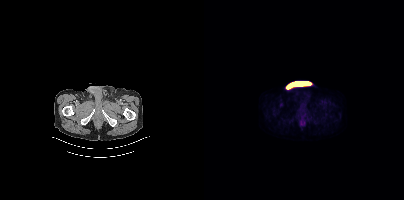
This slice has no annotated PSMA-avid lesion. Two-panel axial: CT | PSMA PET, 18F tracer. Slice 43 of 427. PET matrix 200×200, 4.1 mm in-plane voxel size.